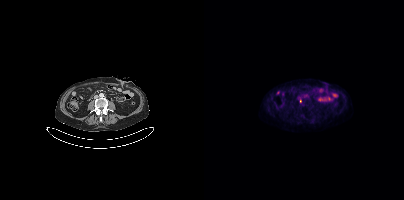
Technique: Two-panel axial: CT | PSMA PET, [18F]PSMA-1007 tracer. slice position z = -1510 mm.
Findings: Coordinates are pixels of the whole 404×200 image, on the PET (right) panel. Small PSMA-avid focus (2 to 4 PET voxels across) near (center x, center y): (300, 101).